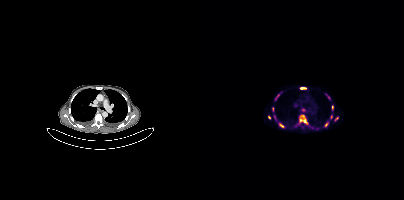
Coordinates are pixels of the whole 404×200 image, on the PET (right) panel. (showing 12 of 13 foci) PSMA-avid tumor lesion bounding boxes (x1, y1, x2, y2): x1=299 y1=115 x2=308 y2=125; x1=300 y1=87 x2=306 y2=89; x1=275 y1=94 x2=279 y2=100; x1=332 y1=105 x2=333 y2=109; x1=272 y1=107 x2=273 y2=111. Small PSMA-avid foci (2 to 4 PET voxels across) near (center x, center y): (281, 125); (303, 109); (269, 117); (331, 117); (336, 118); (326, 124); (328, 97).